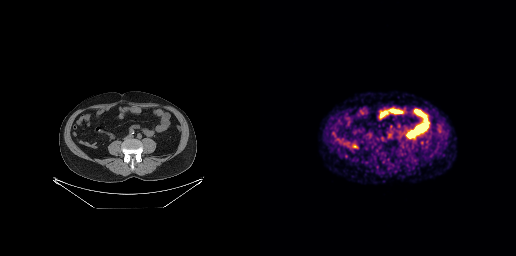
No tumor lesions annotated on this slice.